Technique: Paired axial CT (left) and PSMA PET (right), 18F-PSMA tracer.
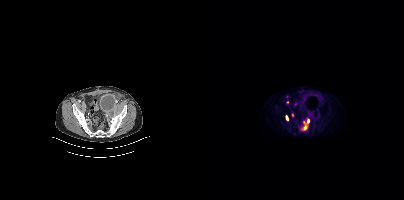
Findings: Coordinates are pixels of the whole 404×200 image, on the PET (right) panel. (showing 4 of 5 foci) PSMA-avid tumor lesion bounding boxes (x0, y0)-(x1, y1): (302, 119)-(309, 130) / (285, 115)-(288, 120). Small PSMA-avid foci (2 to 4 PET voxels across) near (center x, center y): (287, 96) / (292, 114).